Technique: Two-panel axial: CT | PSMA PET, 18F tracer. slice 54 of 263.
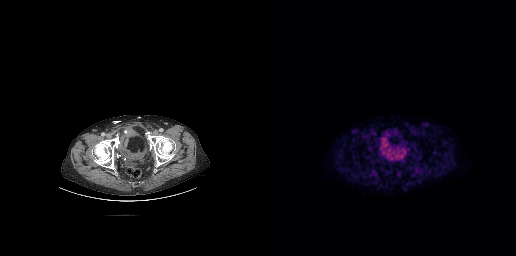
Findings: No tumor lesions annotated on this slice.